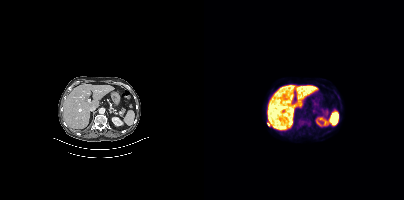
Coordinates are pixels of the whole 404×200 image, on the PET (right) panel. PSMA-avid tumor lesion bounding box (x0,y0,x1,y1): [302,120,308,124]. Small PSMA-avid focus (2 to 4 PET voxels across) near (center x, center y): (268, 124).